modality: PSMA PET/CT | tracer: 68Ga | view: axial
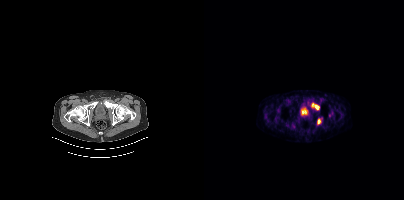
Coordinates are pixels of the whole 404×200 image, on the PET (right) panel. PSMA-avid tumor lesion bounding boxes (x0, y0)-(x1, y1): (312, 103)-(319, 109) / (317, 119)-(320, 124). Small PSMA-avid focus (2 to 4 PET voxels across) near (center x, center y): (308, 102).